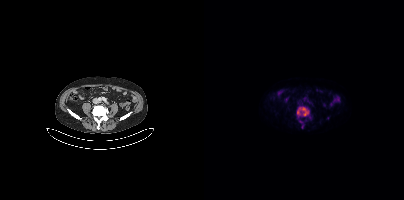
Coordinates are pixels of the whole 404×200 image, on the PET (right) panel. (showing 2 of 3 foci) PSMA-avid tumor lesion bounding box (x0,y0,x1,y1): [297,106,309,117]. Small PSMA-avid focus (2 to 4 PET voxels across) near (center x, center y): (301, 121).